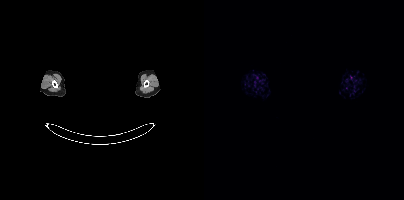
This slice has no annotated PSMA-avid lesion.
Any black rectangle over the head is a privacy mask, not anatomy.